Two-panel axial: CT | PSMA PET, [68Ga]Ga-PSMA-11 tracer. Acquired on Siemens Biograph 64-4R TruePoint.
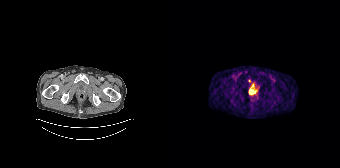
Coordinates are pixels of the whole 340×168 image, on the PET (right) panel. PSMA-avid tumor lesion bounding box (x0, y0)-(x1, y1): (249, 90)-(256, 94). Small PSMA-avid focus (2 to 4 PET voxels across) near (center x, center y): (249, 80).